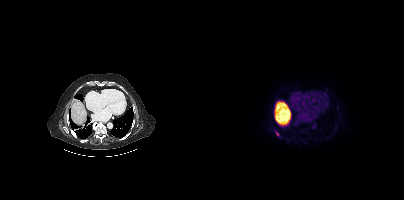
Findings: Coordinates are pixels of the whole 404×200 image, on the PET (right) panel. PSMA-avid tumor lesion bounding box (x1, y1, x2, y2): x1=275 y1=131 x2=278 y2=135. Small PSMA-avid focus (2 to 4 PET voxels across) near (center x, center y): (274, 118).
Technique: Left: CT. Right: PSMA PET, same axial level, [18F]PSMA-1007 tracer. slice position z = -1080 mm.